Technique: Paired axial CT (left) and PSMA PET (right), [18F]PSMA-1007 tracer. slice 204 of 454. PET matrix 200×200, 4.1 mm in-plane voxel size.
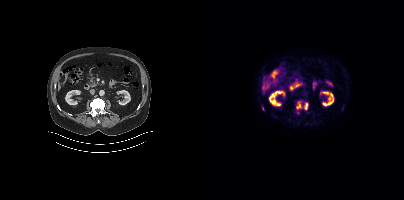
Findings: Coordinates are pixels of the whole 404×200 image, on the PET (right) panel. PSMA-avid tumor lesion bounding boxes (x0,y0,x1,y1): [297,101,301,108] [304,103,308,109].